Paired axial CT (left) and PSMA PET (right), 18F-PSMA tracer. PET matrix 200×200, 4.1 mm in-plane voxel size.
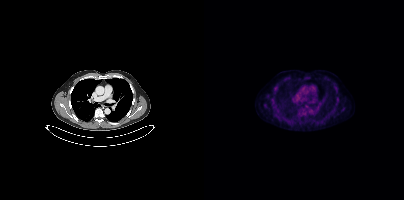
No tumor lesions annotated on this slice.